modality: PSMA PET/CT | tracer: [18F]PSMA-1007 | view: axial | PET matrix: 168×168
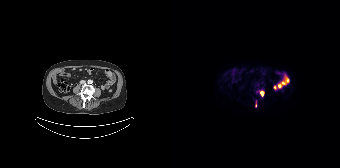
Coordinates are pixels of the whole 340×168 image, on the PET (right) panel. PSMA-avid tumor lesion bounding boxes (x1, y1, x2, y2): x1=259 y1=90 x2=264 y2=96; x1=255 y1=101 x2=256 y2=107.